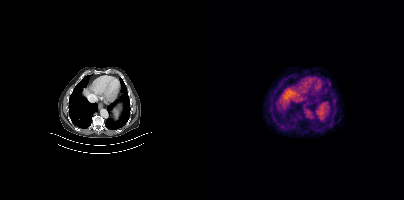
Coordinates are pixels of the whole 404×200 image, on the PET (right) panel. Small PSMA-avid focus (2 to 4 PET voxels across) near (center x, center y): (329, 83).